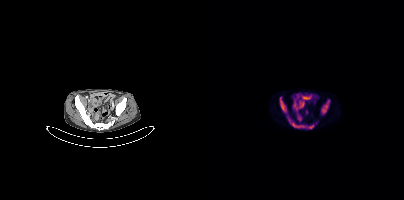
Technique: Left: CT. Right: PSMA PET, same axial level, [18F]PSMA-1007 tracer. acquired on Siemens Biograph mCT Flow 20. PET matrix 200×200, 4.1 mm in-plane voxel size.
Findings: Coordinates are pixels of the whole 404×200 image, on the PET (right) panel. PSMA-avid tumor lesion bounding boxes (x1, y1, x2, y2): x1=287 y1=116 x2=313 y2=128 / x1=321 y1=100 x2=330 y2=113 / x1=280 y1=97 x2=286 y2=112.